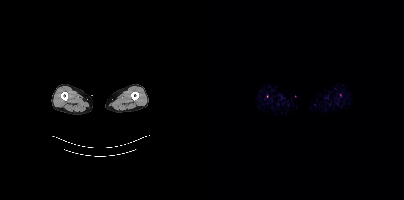
Findings: This slice has no annotated PSMA-avid lesion.
- Paired axial CT (left) and PSMA PET (right), 18F-PSMA tracer
- slice 4 of 466
- PET matrix 200×200, 4.1 mm in-plane voxel size